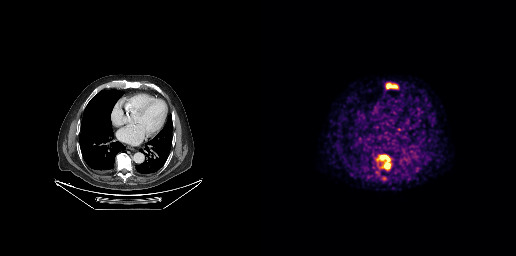
Coordinates are pixels of the whole 516×256 image, on the PET (right) panel. (showing 2 of 3 foci) PSMA-avid tumor lesion bounding boxes (x0,y0,x1,y1): [376,154,391,170]; [386,83,397,88]. Paired axial CT (left) and PSMA PET (right), 68Ga-PSMA tracer. Slice 177 of 263. PET matrix 256×256, 2.7 mm in-plane voxel size.